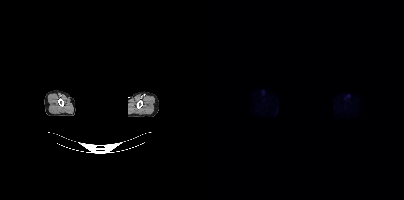
This slice has no annotated PSMA-avid lesion. The head region is masked for de-identification. Paired axial CT (left) and PSMA PET (right), 18F tracer. Slice 383 of 421.